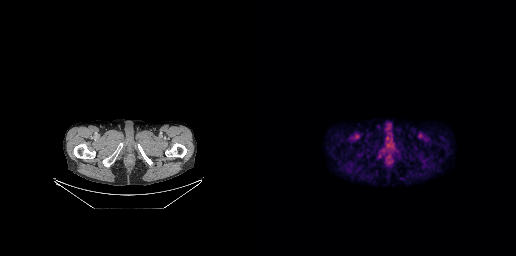
Findings: Coordinates are pixels of the whole 516×256 image, on the PET (right) panel. PSMA-avid tumor lesion bounding box (x0, y0)-(x1, y1): (385, 155)-(394, 164).
- Paired axial CT (left) and PSMA PET (right), [18F]PSMA-1007 tracer
- acquired on GE Discovery 690
- slice 35 of 263